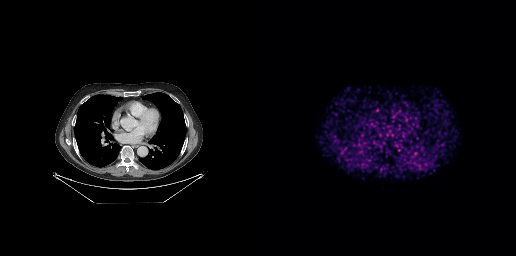
{"image_size":[516,256],"boxes_on":"pet_panel","coord_format":"x0,y0,x1,y1","psma_avid_lesions":false,"modality":"PSMA PET/CT","view":"axial","tracer":"[68Ga]Ga-PSMA-11"}